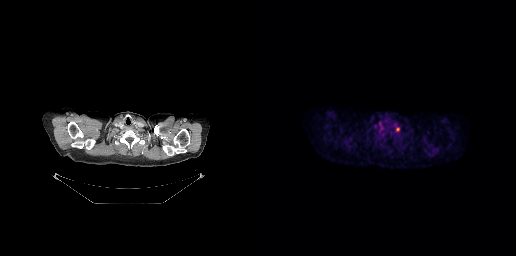
Coordinates are pixels of the whole 516×256 image, on the PET (right) panel. Small PSMA-avid focus (2 to 4 PET voxels across) near (center x, center y): (397, 129).
modality: PSMA PET/CT | tracer: 18F-PSMA | view: axial